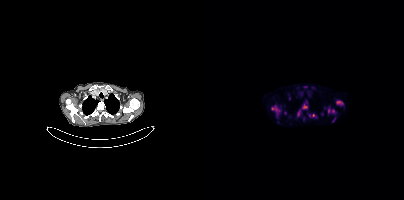
Coordinates are pixels of the whole 404×200 image, on the PET (right) panel. (showing 8 of 9 foci) PSMA-avid tumor lesion bounding boxes (x0,y0,x1,y1): [271,105,280,115], [328,108,335,113], [336,101,343,104], [302,105,307,109], [297,110,300,116], [312,114,316,117]. Small PSMA-avid foci (2 to 4 PET voxels across) near (center x, center y): (334, 119), (309, 115).
modality: PSMA PET/CT | tracer: 18F | view: axial | PET matrix: 200×200